Technique: Two-panel axial: CT | PSMA PET, [68Ga]Ga-PSMA-11 tracer. acquired on Siemens Biograph mCT Flow 20. PET matrix 200×200, 4.1 mm in-plane voxel size.
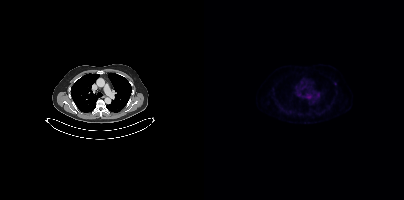
Findings: Coordinates are pixels of the whole 404×200 image, on the PET (right) panel. Small PSMA-avid focus (2 to 4 PET voxels across) near (center x, center y): (335, 83).